- Two-panel axial: CT | PSMA PET, [18F]PSMA-1007 tracer
- slice position z = -192 mm
- PET matrix 200×200, 4.1 mm in-plane voxel size
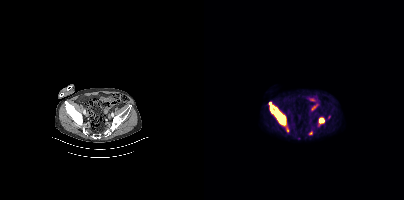
Findings: Coordinates are pixels of the whole 404×200 image, on the PET (right) panel. PSMA-avid tumor lesion bounding boxes (x0, y0)-(x1, y1): (269, 102)-(288, 131); (319, 117)-(324, 126). Small PSMA-avid foci (2 to 4 PET voxels across) near (center x, center y): (310, 133); (329, 117).